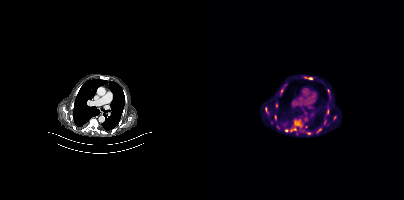
Two-panel axial: CT | PSMA PET, 18F tracer. Slice position z = -1126 mm. PET matrix 200×200, 4.1 mm in-plane voxel size. Coordinates are pixels of the whole 404×200 image, on the PET (right) panel. (showing 10 of 11 foci) PSMA-avid tumor lesion bounding boxes (x1, y1, x2, y2): x1=291 y1=119 x2=302 y2=131 / x1=265 y1=107 x2=269 y2=114 / x1=282 y1=85 x2=286 y2=91 / x1=274 y1=115 x2=276 y2=120 / x1=276 y1=103 x2=277 y2=107 / x1=327 y1=109 x2=328 y2=113. Small PSMA-avid foci (2 to 4 PET voxels across) near (center x, center y): (334, 117) / (286, 130) / (271, 122) / (324, 122).